modality: PSMA PET/CT | tracer: 18F-PSMA | view: axial | de-identification: head region blacked out before release
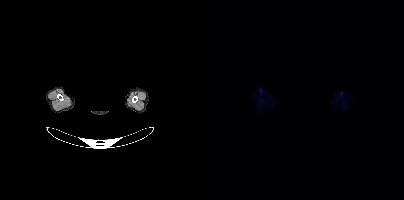
This slice has no annotated PSMA-avid lesion.